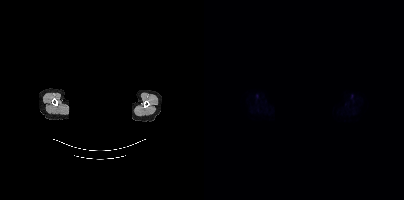
A rectangular block over the head has been blanked out for de-identification.
Negative for PSMA-avid disease on this slice.